Left: CT. Right: PSMA PET, same axial level, 18F-PSMA tracer. Acquired on Siemens Biograph mCT Flow 20. Slice position z = -298 mm. PET matrix 200×200, 4.1 mm in-plane voxel size.
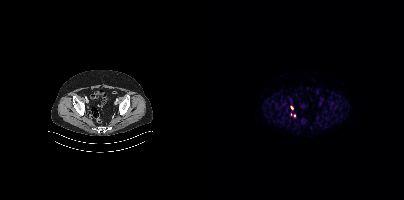
Coordinates are pixels of the whole 404×200 image, on the PET (right) panel. (showing 2 of 3 foci) Small PSMA-avid foci (2 to 4 PET voxels across) near (center x, center y): (292, 107) | (294, 115).